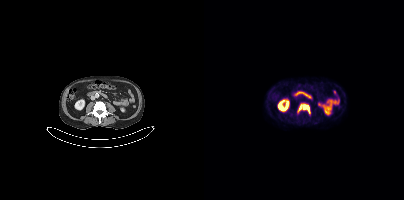
Findings: Coordinates are pixels of the whole 404×200 image, on the PET (right) panel. PSMA-avid tumor lesion bounding box (x0,y0,x1,y1): [297,103,310,113].
Technique: Two-panel axial: CT | PSMA PET, [18F]PSMA-1007 tracer. acquired on Siemens Biograph mCT Flow 20. slice 171 of 415.